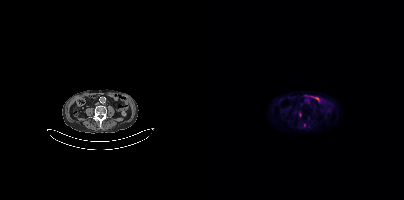
{"modality":"PSMA PET/CT","view":"axial","tracer":"18F-PSMA","image_size":[404,200],"boxes_on":"pet_panel","coord_format":"x0,y0,x1,y1","partial":true,"lesion_bboxes":[],"small_foci_centers":[[304,125]]}